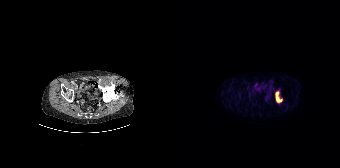
Paired axial CT (left) and PSMA PET (right), [18F]PSMA-1007 tracer. Acquired on Siemens Biograph 64-4R TruePoint. Coordinates are pixels of the whole 340×168 image, on the PET (right) panel. PSMA-avid tumor lesion bounding box (x0,y0,x1,y1): [275,90,282,103].